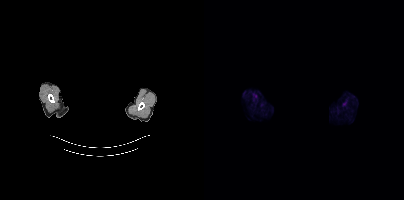
Technique: Two-panel axial: CT | PSMA PET, [18F]PSMA-1007 tracer.
Note: A rectangular block over the head has been blanked out for de-identification.
Findings: Negative for PSMA-avid disease on this slice.